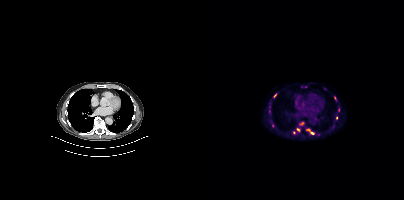
Technique: Two-panel axial: CT | PSMA PET, [18F]PSMA-1007 tracer. acquired on Siemens Biograph mCT Flow 20. PET matrix 200×200, 4.1 mm in-plane voxel size.
Findings: Coordinates are pixels of the whole 404×200 image, on the PET (right) panel. (showing 5 of 9 foci) PSMA-avid tumor lesion bounding box (x0,y0,x1,y1): [308,129,314,134]. Small PSMA-avid foci (2 to 4 PET voxels across) near (center x, center y): (298, 129) (334, 97) (336, 117) (275, 95).